- Two-panel axial: CT | PSMA PET, [68Ga]Ga-PSMA-11 tracer
- acquired on Siemens Biograph 64-4R TruePoint
- slice 40 of 165
- PET matrix 168×168, 4.1 mm in-plane voxel size
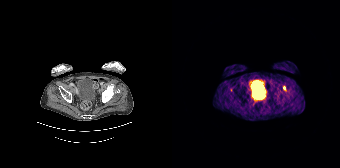
Findings: Only PSMA-avid lesion pieces thinner than 2 PET voxels on this slice (not listed).